Paired axial CT (left) and PSMA PET (right), [18F]PSMA-1007 tracer. Acquired on GE Discovery 690. PET matrix 256×256, 2.7 mm in-plane voxel size.
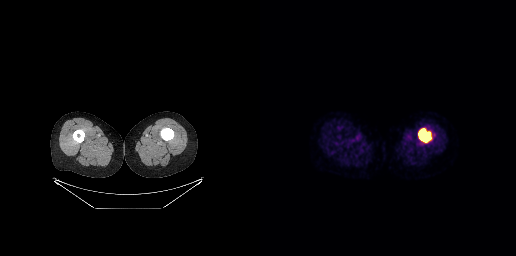
Coordinates are pixels of the whole 516×256 image, on the PET (right) panel. PSMA-avid tumor lesion bounding boxes:
| # | x0 | y0 | x1 | y1 |
|---|---|---|---|---|
| 1 | 418 | 128 | 430 | 142 |